modality: PSMA PET/CT | tracer: [18F]PSMA-1007 | view: axial | PET matrix: 200×200
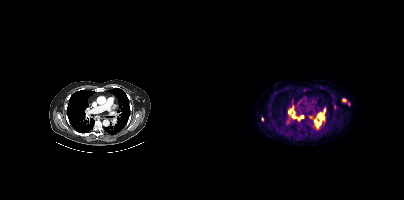
Coordinates are pixels of the whole 404×200 image, on the PET (right) panel. (showing 8 of 10 foci) PSMA-avid tumor lesion bounding boxes (x0, y0)-(x1, y1): (309, 109)-(325, 128) / (288, 105)-(295, 118) / (342, 99)-(346, 101). Small PSMA-avid foci (2 to 4 PET voxels across) near (center x, center y): (334, 106) / (293, 112) / (302, 116) / (298, 119) / (262, 119).